Two-panel axial: CT | PSMA PET, 18F tracer. Acquired on Siemens Biograph mCT Flow 20. PET matrix 200×200, 4.1 mm in-plane voxel size.
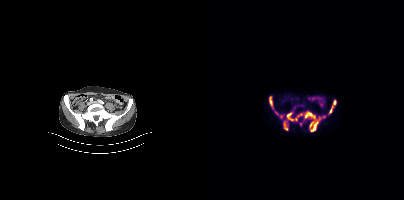
Coordinates are pixels of the whole 404×200 image, on the PET (right) panel. (showing 7 of 9 foci) PSMA-avid tumor lesion bounding boxes (x0, y0)-(x1, y1): (286, 111)-(319, 131) | (328, 99)-(336, 115) | (283, 121)-(288, 130) | (269, 96)-(272, 106). Small PSMA-avid foci (2 to 4 PET voxels across) near (center x, center y): (281, 116) | (300, 124) | (276, 113).